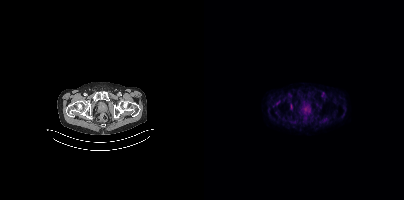
Coordinates are pixels of the whole 404×200 image, on the PET (right) panel. PSMA-avid tumor lesion bounding box (x0, y0)-(x1, y1): (290, 104)-(292, 108).